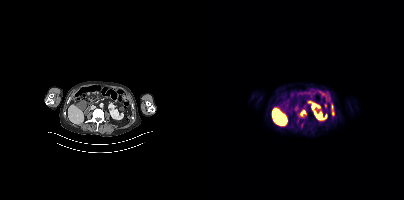
Coordinates are pixels of the whole 404×200 image, on the PET (right) panel. PSMA-avid tumor lesion bounding boxes:
| # | x0 | y0 | x1 | y1 |
|---|---|---|---|---|
| 1 | 331 | 104 | 334 | 115 |
| 2 | 300 | 110 | 305 | 115 |
Two-panel axial: CT | PSMA PET, [18F]PSMA-1007 tracer. Acquired on Siemens Biograph mCT Flow 20. PET matrix 200×200, 4.1 mm in-plane voxel size.